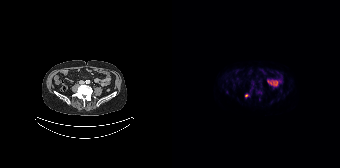
Coordinates are pixels of the whole 340×168 image, on the PET (right) panel. Small PSMA-avid focus (2 to 4 PET voxels across) near (center x, center y): (246, 95).